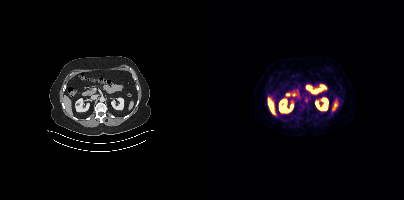
modality: PSMA PET/CT | tracer: 18F | view: axial
This slice has no annotated PSMA-avid lesion.